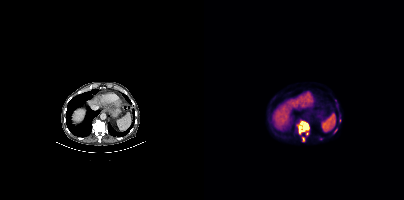
Paired axial CT (left) and PSMA PET (right), 18F-PSMA tracer. Slice 234 of 435.
Coordinates are pixels of the whole 404×200 image, on the PET (right) panel. PSMA-avid tumor lesion bounding boxes (partial; 2 more foci not listed):
| # | x0 | y0 | x1 | y1 |
|---|---|---|---|---|
| 1 | 298 | 122 | 308 | 134 |
Small PSMA-avid foci (2 to 4 PET voxels across) near (center x, center y): (307, 133); (303, 139); (335, 130).